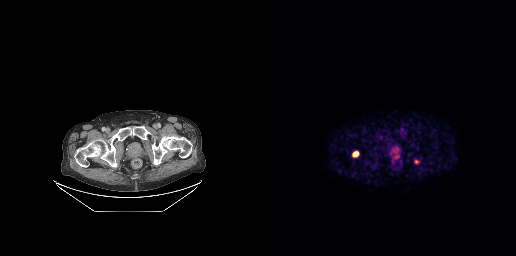
Coordinates are pixels of the whole 516×256 image, on the PET (right) panel. PSMA-avid tumor lesion bounding boxes (x1, y1, x2, y2): x1=353 y1=151 x2=358 y2=156 / x1=414 y1=160 x2=419 y2=163.